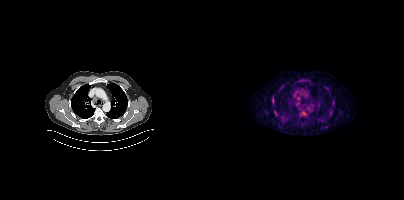
Technique: Two-panel axial: CT | PSMA PET, 18F tracer. slice position z = 1652 mm.
Findings: Coordinates are pixels of the whole 404×200 image, on the PET (right) panel. PSMA-avid tumor lesion bounding boxes (x1, y1, x2, y2): x1=301 y1=112 x2=305 y2=116 / x1=272 y1=97 x2=274 y2=101. Small PSMA-avid foci (2 to 4 PET voxels across) near (center x, center y): (275, 112) / (298, 98).